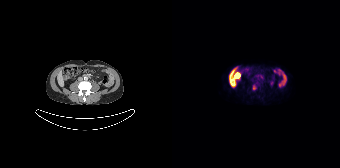
Coordinates are pixels of the whole 340×168 image, on the PET (right) panel. Small PSMA-avid focus (2 to 4 PET voxels across) near (center x, center y): (254, 87).
modality: PSMA PET/CT | tracer: 18F | view: axial